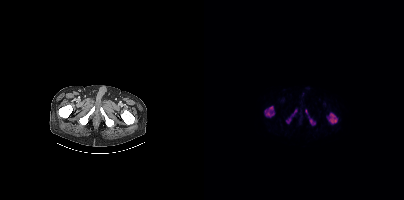
Findings: Coordinates are pixels of the whole 404×200 image, on the PET (right) panel. PSMA-avid tumor lesion bounding boxes (x0,y0,x1,y1): [264,106,274,117] [327,112,337,123] [309,116,315,125] [286,118,290,123] [305,109,307,114] [293,110,296,114].
- Paired axial CT (left) and PSMA PET (right), 18F tracer
- acquired on Siemens Biograph mCT Flow 20
- slice 47 of 423
- PET matrix 200×200, 4.1 mm in-plane voxel size